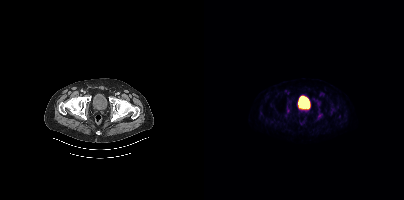
Findings: Coordinates are pixels of the whole 404×200 image, on the PET (right) panel. PSMA-avid tumor lesion bounding boxes (x1, y1, x2, y2): x1=285 y1=100 x2=292 y2=116 | x1=315 y1=100 x2=320 y2=105 | x1=317 y1=113 x2=323 y2=119 | x1=270 y1=103 x2=274 y2=107. Small PSMA-avid focus (2 to 4 PET voxels across) near (center x, center y): (329, 104).
- Left: CT. Right: PSMA PET, same axial level, 18F-PSMA tracer
- acquired on Siemens Biograph mCT Flow 20
- PET matrix 200×200, 4.1 mm in-plane voxel size